- Two-panel axial: CT | PSMA PET, 68Ga-PSMA tracer
- slice position z = -758 mm
- PET matrix 256×256, 2.7 mm in-plane voxel size
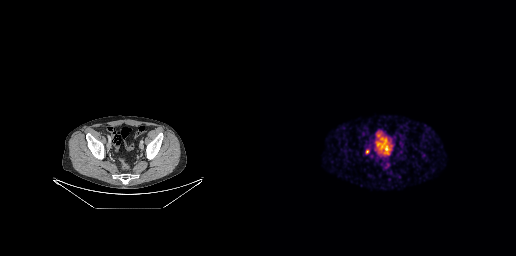
Findings: Coordinates are pixels of the whole 516×256 image, on the PET (right) panel. Small PSMA-avid focus (2 to 4 PET voxels across) near (center x, center y): (367, 151).